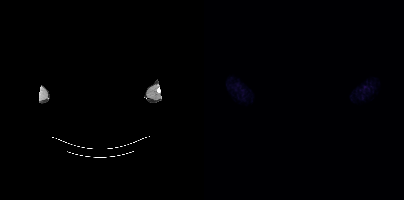
No tumor lesions annotated on this slice. The face region was removed for patient privacy by blanking a rectangle over the head. Paired axial CT (left) and PSMA PET (right), [18F]PSMA-1007 tracer. Slice 411 of 427.